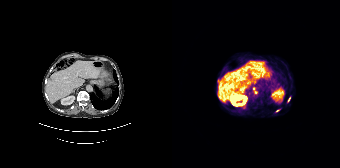
Coordinates are pixels of the whole 340×168 image, on the PET (right) panel. PSMA-avid tumor lesion bounding boxes (x1, y1, x2, y2): x1=252 y1=87 x2=257 y2=93 / x1=276 y1=109 x2=280 y2=112 / x1=288 y1=97 x2=290 y2=101.
modality: PSMA PET/CT | tracer: 68Ga | view: axial